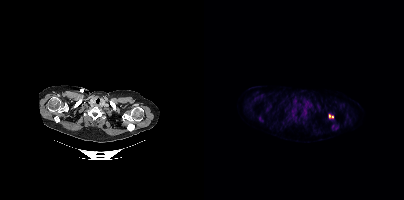
Coordinates are pixels of the whole 404×200 image, on the PET (right) panel. PSMA-avid tumor lesion bounding box (x1, y1, x2, y2): x1=328 y1=114 x2=333 y2=118.